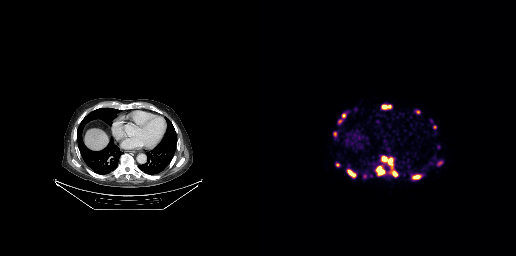
Findings: Coordinates are pixels of the whole 516×256 image, on the PET (right) panel. (showing 15 of 16 foci) PSMA-avid tumor lesion bounding boxes (x1, y1, x2, y2): x1=381 y1=156 x2=387 y2=161 / x1=348 y1=170 x2=355 y2=176 / x1=413 y1=175 x2=420 y2=179 / x1=378 y1=167 x2=384 y2=174 / x1=437 y1=160 x2=443 y2=165 / x1=389 y1=158 x2=393 y2=163 / x1=335 y1=163 x2=339 y2=166 / x1=416 y1=110 x2=420 y2=113. Small PSMA-avid foci (2 to 4 PET voxels across) near (center x, center y): (394, 173) / (343, 115) / (384, 107) / (334, 134) / (339, 121) / (435, 128) / (364, 175).
Technique: Two-panel axial: CT | PSMA PET, [68Ga]Ga-PSMA-11 tracer. slice position z = -439 mm.